- Left: CT. Right: PSMA PET, same axial level, 68Ga tracer
- acquired on Siemens Biograph mCT Flow 20
- slice 67 of 411
- PET matrix 200×200, 4.1 mm in-plane voxel size
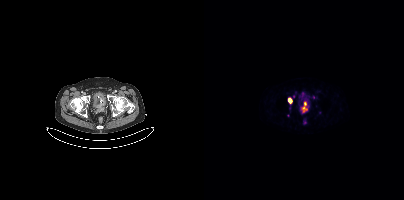
Findings: Coordinates are pixels of the whole 404×200 image, on the PET (right) panel. (showing 3 of 4 foci) PSMA-avid tumor lesion bounding boxes (x1, y1, x2, y2): x1=301 y1=102 x2=307 y2=112 | x1=288 y1=98 x2=291 y2=102. Small PSMA-avid focus (2 to 4 PET voxels across) near (center x, center y): (293, 96).